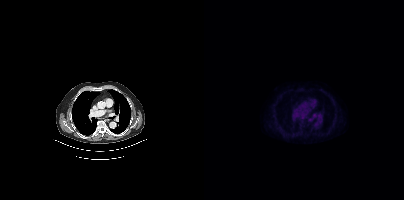
modality: PSMA PET/CT | tracer: 18F-PSMA | view: axial
Coordinates are pixels of the whole 404×200 image, on the PET (right) panel. Small PSMA-avid focus (2 to 4 PET voxels across) near (center x, center y): (309, 119).